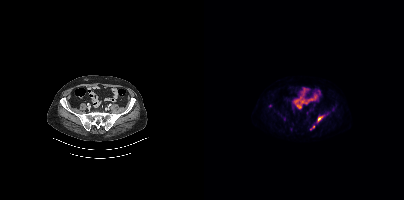
Findings: Coordinates are pixels of the whole 404×200 image, on the PET (right) panel. (showing 3 of 4 foci) PSMA-avid tumor lesion bounding boxes (x0,y0,x1,y1): [318,116,323,121], [311,125,314,129]. Small PSMA-avid focus (2 to 4 PET voxels across) near (center x, center y): (284, 118).
- Paired axial CT (left) and PSMA PET (right), [18F]PSMA-1007 tracer
- acquired on Siemens Biograph mCT Flow 20